Left: CT. Right: PSMA PET, same axial level, 68Ga tracer.
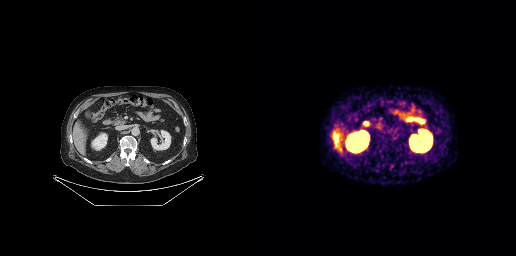
This slice has no annotated PSMA-avid lesion.